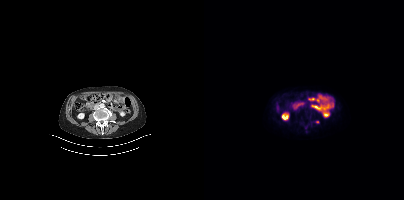
Coordinates are pixels of the whole 404×200 image, on the PET (right) panel. Small PSMA-avid focus (2 to 4 PET voxels across) near (center x, center y): (317, 121). Left: CT. Right: PSMA PET, same axial level, [18F]PSMA-1007 tracer. Acquired on Siemens Biograph mCT Flow 20. Slice 159 of 401.